- Paired axial CT (left) and PSMA PET (right), [18F]PSMA-1007 tracer
- PET matrix 200×200, 4.1 mm in-plane voxel size
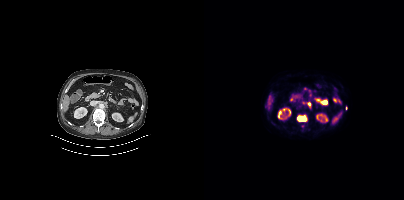
Findings: Coordinates are pixels of the whole 404×200 image, on the PET (right) panel. PSMA-avid tumor lesion bounding box (x0, y0)-(x1, y1): (297, 115)-(307, 121). Small PSMA-avid focus (2 to 4 PET voxels across) near (center x, center y): (309, 104).